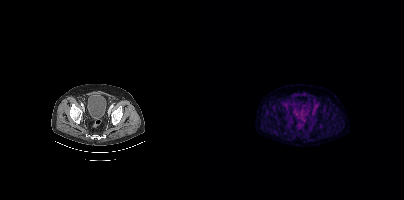
modality: PSMA PET/CT | tracer: 18F | view: axial
This slice has no annotated PSMA-avid lesion.